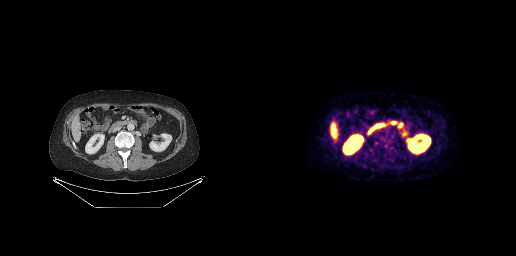
This slice has no annotated PSMA-avid lesion.